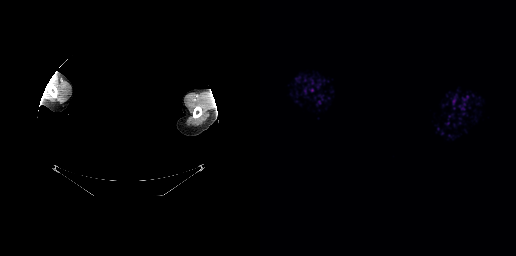
Findings: This slice has no annotated PSMA-avid lesion.
- the face region was removed for patient privacy by blanking a rectangle over the head
- Two-panel axial: CT | PSMA PET, 68Ga tracer
- acquired on GE Discovery 690
- PET matrix 256×256, 2.7 mm in-plane voxel size